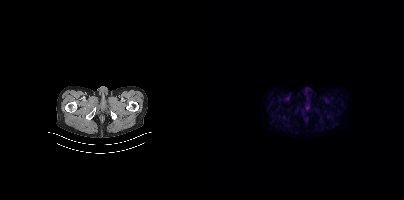
{"modality":"PSMA PET/CT","view":"axial","tracer":"18F","image_size":[404,200],"boxes_on":"pet_panel","coord_format":"x0,y0,x1,y1","psma_avid_lesions":false}